Paired axial CT (left) and PSMA PET (right), 18F tracer. Slice 246 of 435.
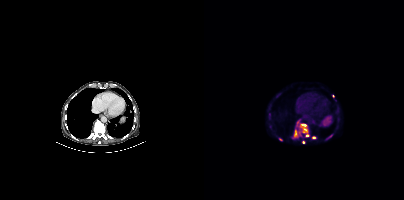
Coordinates are pixels of the whole 404×200 image, on the PET (right) panel. (showing 7 of 9 foci) PSMA-avid tumor lesion bounding boxes (x0, y0)-(x1, y1): (293, 127)-(308, 138); (301, 124)-(306, 125). Small PSMA-avid foci (2 to 4 PET voxels across) near (center x, center y): (297, 123); (314, 137); (269, 114); (331, 135); (303, 142).